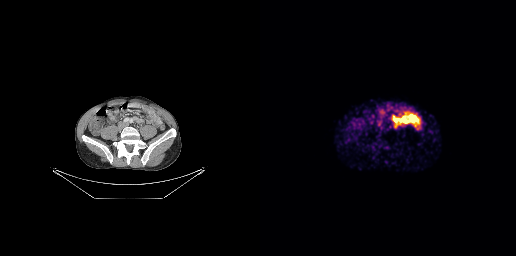
Coordinates are pixels of the whole 516×256 image, on the PET (right) panel. Small PSMA-avid focus (2 to 4 PET voxels across) near (center x, center y): (395, 126).